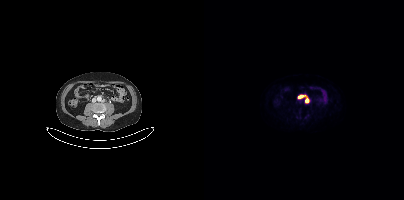
modality: PSMA PET/CT | tracer: 68Ga-PSMA | view: axial | PET matrix: 200×200
Coordinates are pixels of the whole 404×200 image, on the PET (right) panel. PSMA-avid tumor lesion bounding box (x1, y1, x2, y2): x1=298 y1=95 x2=307 y2=98. Small PSMA-avid focus (2 to 4 PET voxels across) near (center x, center y): (307, 100).